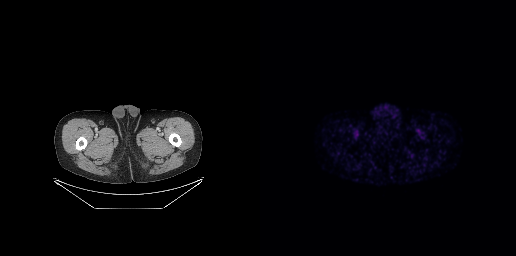
No tumor lesions annotated on this slice.